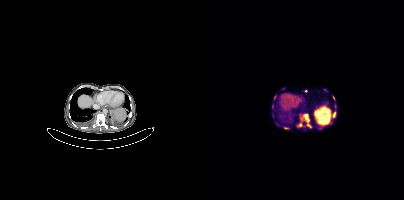
{"image_size":[404,200],"boxes_on":"pet_panel","coord_format":"x0,y0,x1,y1","partial":true,"lesion_bboxes":[[301,114,311,127],[333,113,335,117],[284,127,288,129],[274,95,276,99]],"small_foci_centers":[[299,124],[272,106],[305,90],[333,98]],"modality":"PSMA PET/CT","view":"axial","tracer":"68Ga"}